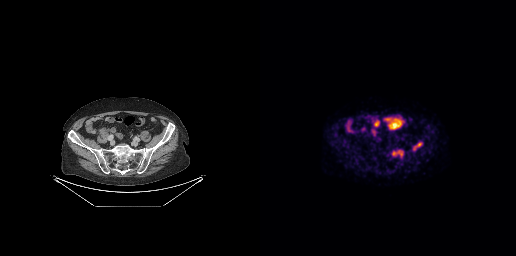
- Two-panel axial: CT | PSMA PET, 18F-PSMA tracer
Findings: Coordinates are pixels of the whole 516×256 image, on the PET (right) panel. PSMA-avid tumor lesion bounding boxes (x0, y0)-(x1, y1): (392, 150)-(403, 157); (413, 142)-(422, 150).